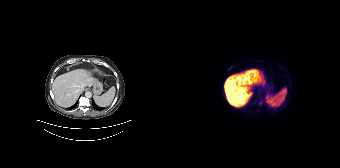
Findings: Coordinates are pixels of the whole 340×168 image, on the PET (right) panel. PSMA-avid tumor lesion bounding box (x0, y0)-(x1, y1): (227, 66)-(232, 70). Small PSMA-avid focus (2 to 4 PET voxels across) near (center x, center y): (260, 102).
- Left: CT. Right: PSMA PET, same axial level, 18F tracer
- slice position z = -794 mm